Left: CT. Right: PSMA PET, same axial level, [18F]PSMA-1007 tracer.
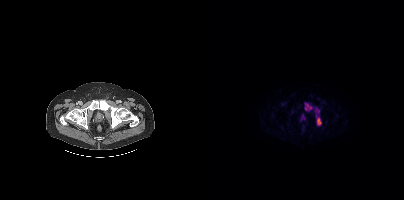
Coordinates are pixels of the whole 404×200 image, on the PET (right) panel. (showing 5 of 6 foci) PSMA-avid tumor lesion bounding boxes (x0, y0)-(x1, y1): (317, 118)-(321, 124); (301, 115)-(304, 119). Small PSMA-avid foci (2 to 4 PET voxels across) near (center x, center y): (307, 105); (310, 107); (305, 108).